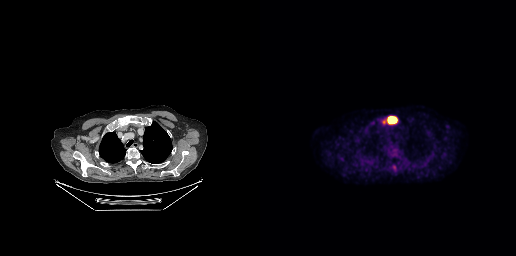
modality: PSMA PET/CT | tracer: 18F | view: axial
Coordinates are pixels of the whole 516×256 image, on the PET (right) panel. PSMA-avid tumor lesion bounding box (x0, y0)-(x1, y1): (388, 117)-(396, 123).